Paired axial CT (left) and PSMA PET (right), 68Ga tracer. Slice position z = -908 mm.
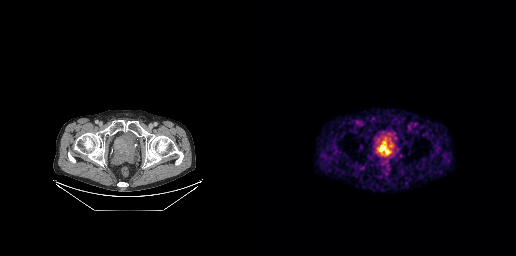
Coordinates are pixels of the whole 516×256 image, on the PET (right) panel. PSMA-avid tumor lesion bounding boxes:
| # | x0 | y0 | x1 | y1 |
|---|---|---|---|---|
| 1 | 379 | 145 | 389 | 153 |